Paired axial CT (left) and PSMA PET (right), [68Ga]Ga-PSMA-11 tracer. PET matrix 200×200, 4.1 mm in-plane voxel size.
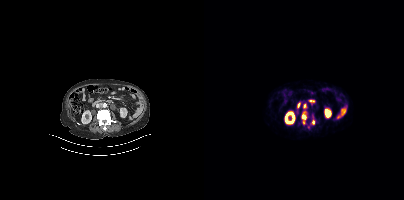
Coordinates are pixels of the whole 404×200 image, on the PET (right) panel. (showing 3 of 4 foci) PSMA-avid tumor lesion bounding boxes (x0, y0)-(x1, y1): (301, 111)-(306, 124); (303, 104)-(306, 108). Small PSMA-avid focus (2 to 4 PET voxels across) near (center x, center y): (312, 121).